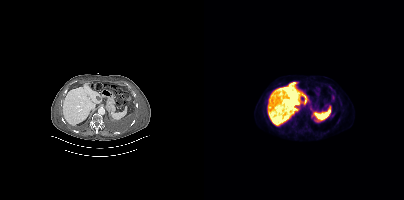
Findings: Coordinates are pixels of the whole 404×200 image, on the PET (right) panel. PSMA-avid tumor lesion bounding box (x0,y0,x1,y1): [305,99,307,104]. Small PSMA-avid focus (2 to 4 PET voxels across) near (center x, center y): (330, 87).
Technique: Paired axial CT (left) and PSMA PET (right), [18F]PSMA-1007 tracer. slice position z = -1424 mm. PET matrix 200×200, 4.1 mm in-plane voxel size.